Left: CT. Right: PSMA PET, same axial level, 18F tracer. Slice 319 of 421.
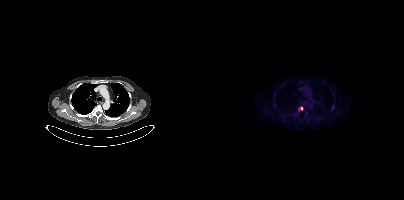
Coordinates are pixels of the whole 404×200 image, on the PET (right) panel. PSMA-avid tumor lesion bounding boxes (partial; 1 more focus not listed):
| # | x0 | y0 | x1 | y1 |
|---|---|---|---|---|
| 1 | 299 | 106 | 303 | 110 |